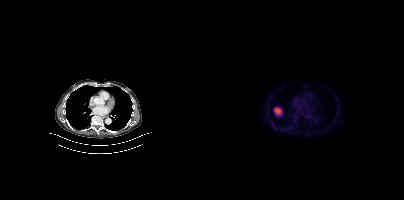
No PSMA-avid tumor lesions on this slice. Two-panel axial: CT | PSMA PET, [18F]PSMA-1007 tracer. PET matrix 200×200, 4.1 mm in-plane voxel size.